Technique: Two-panel axial: CT | PSMA PET, 18F-PSMA tracer. acquired on Siemens Biograph mCT Flow 20. slice 24 of 421. PET matrix 200×200, 4.1 mm in-plane voxel size.
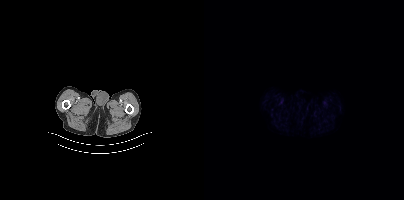
Findings: This slice has no annotated PSMA-avid lesion.